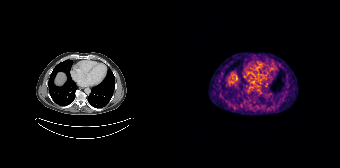
{"image_size":[340,168],"boxes_on":"pet_panel","coord_format":"x0,y0,x1,y1","psma_avid_lesions":false,"modality":"PSMA PET/CT","view":"axial","tracer":"68Ga-PSMA"}